Technique: Two-panel axial: CT | PSMA PET, 18F tracer. acquired on Siemens Biograph mCT Flow 20. slice 130 of 425. PET matrix 200×200, 4.1 mm in-plane voxel size.
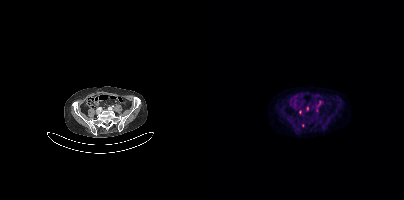
Findings: Coordinates are pixels of the whole 404×200 image, on the PET (right) panel. Small PSMA-avid foci (2 to 4 PET voxels across) near (center x, center y): (300, 111) | (307, 108) | (303, 125).